Technique: Two-panel axial: CT | PSMA PET, 18F tracer. slice position z = -672 mm. PET matrix 200×200, 4.1 mm in-plane voxel size.
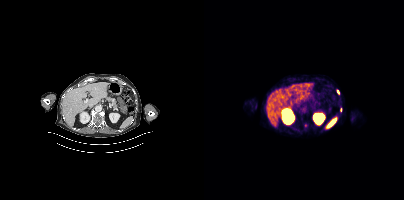
Findings: Coordinates are pixels of the whole 404×200 image, on the PET (right) panel. (showing 1 of 2 foci) Small PSMA-avid focus (2 to 4 PET voxels across) near (center x, center y): (338, 91).